Two-panel axial: CT | PSMA PET, [18F]PSMA-1007 tracer. Slice position z = -66 mm. PET matrix 200×200, 4.1 mm in-plane voxel size.
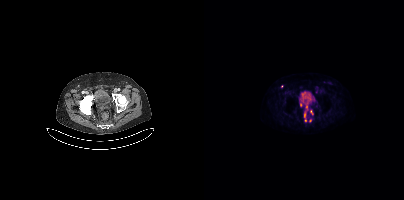
Coordinates are pixels of the whole 404×200 image, on the PET (right) panel. PSMA-avid tumor lesion bounding boxes (partial; 2 more foci not listed):
| # | x0 | y0 | x1 | y1 |
|---|---|---|---|---|
| 1 | 304 | 113 | 305 | 117 |
| 2 | 310 | 110 | 312 | 114 |
Small PSMA-avid foci (2 to 4 PET voxels across) near (center x, center y): (305, 120); (310, 120).